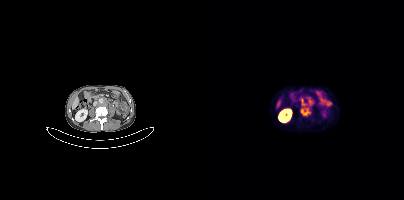
Technique: Paired axial CT (left) and PSMA PET (right), 68Ga-PSMA tracer.
Findings: Coordinates are pixels of the whole 404×200 image, on the PET (right) panel. PSMA-avid tumor lesion bounding boxes (x0, y0)-(x1, y1): (300, 107)-(311, 116); (301, 99)-(306, 105); (308, 98)-(312, 104).